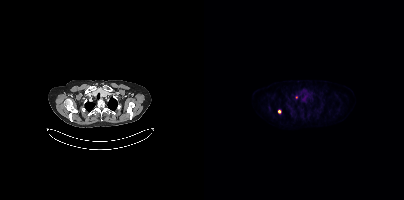
Findings: Coordinates are pixels of the whole 404×200 image, on the PET (right) panel. Small PSMA-avid foci (2 to 4 PET voxels across) near (center x, center y): (279, 111); (296, 97).
- Paired axial CT (left) and PSMA PET (right), [18F]PSMA-1007 tracer
- acquired on Siemens Biograph mCT Flow 20
- slice position z = 426 mm
- PET matrix 200×200, 4.1 mm in-plane voxel size